Paired axial CT (left) and PSMA PET (right), 18F-PSMA tracer. Acquired on Siemens Biograph mCT Flow 20. Slice 256 of 429. PET matrix 200×200, 4.1 mm in-plane voxel size.
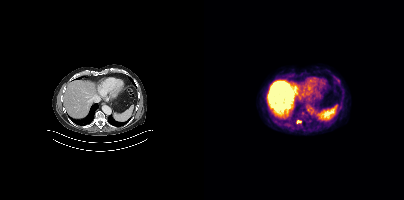
Coordinates are pixels of the whole 404×200 image, on the PET (right) panel. PSMA-avid tumor lesion bounding box (x0, y0)-(x1, y1): (297, 120)-(301, 123).